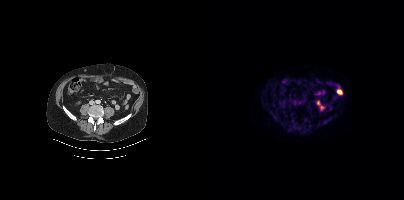
{"image_size":[404,200],"boxes_on":"pet_panel","coord_format":"x0,y0,x1,y1","psma_avid_lesions":false,"modality":"PSMA PET/CT","view":"axial","tracer":"18F-PSMA"}